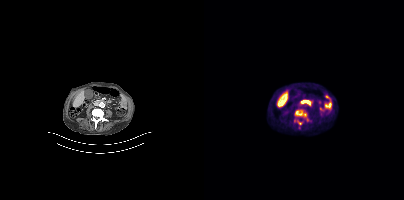
Left: CT. Right: PSMA PET, same axial level, [18F]PSMA-1007 tracer.
Coordinates are pixels of the whole 404×200 image, on the PET (right) panel. PSMA-avid tumor lesion bounding boxes:
| # | x0 | y0 | x1 | y1 |
|---|---|---|---|---|
| 1 | 294 | 118 | 307 | 128 |
| 2 | 294 | 112 | 300 | 116 |